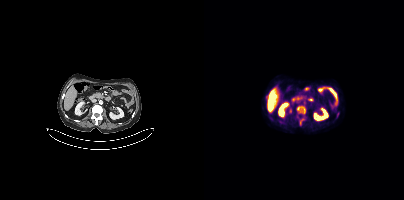
{"modality":"PSMA PET/CT","view":"axial","tracer":"18F-PSMA","image_size":[404,200],"boxes_on":"pet_panel","coord_format":"x0,y0,x1,y1","lesion_bboxes":[[296,105,305,114],[300,118,304,121]]}